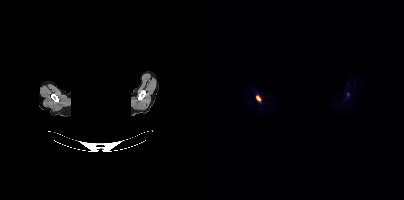
Paired axial CT (left) and PSMA PET (right), 18F tracer. Slice 356 of 395. PET matrix 200×200, 4.1 mm in-plane voxel size. Privacy masking over the head, with the pixels inside a rectangle set to black.
Coordinates are pixels of the whole 404×200 image, on the PET (right) panel. PSMA-avid tumor lesion bounding boxes:
| # | x0 | y0 | x1 | y1 |
|---|---|---|---|---|
| 1 | 256 | 95 | 260 | 101 |